Left: CT. Right: PSMA PET, same axial level, [68Ga]Ga-PSMA-11 tracer.
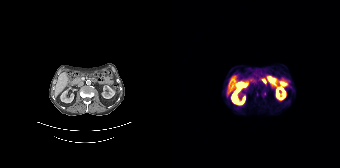
Coordinates are pixels of the whole 340×168 image, on the PET (right) panel. Small PSMA-avid focus (2 to 4 PET voxels across) near (center x, center y): (264, 93).